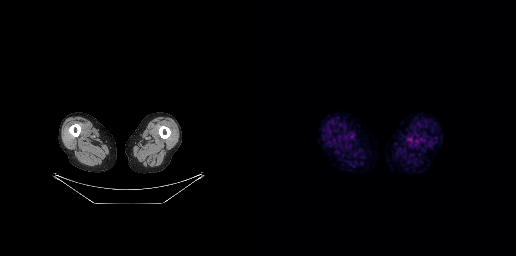
No PSMA-avid tumor lesions on this slice.